Paired axial CT (left) and PSMA PET (right), 18F-PSMA tracer. Acquired on GE Discovery 690.
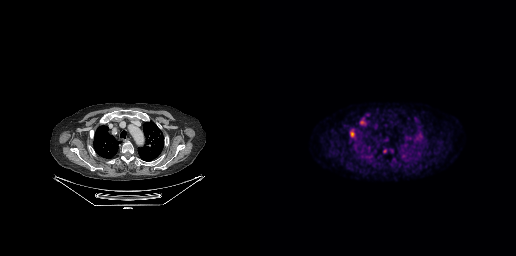
Coordinates are pixels of the whole 516×256 image, on the PET (right) panel. PSMA-avid tumor lesion bounding boxes (x0, y0)-(x1, y1): (350, 129)-(354, 137) / (360, 118)-(366, 125). Small PSMA-avid focus (2 to 4 PET voxels across) near (center x, center y): (384, 150).